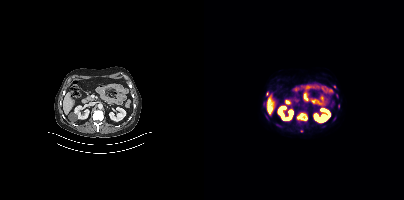
Coordinates are pixels of the whole 404×200 image, on the PET (right) panel. (showing 3 of 6 foci) PSMA-avid tumor lesion bounding box (x0, y0)-(x1, y1): (297, 113)-(307, 120). Small PSMA-avid foci (2 to 4 PET voxels across) near (center x, center y): (267, 93) | (334, 86).